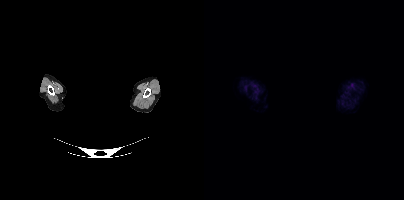
Findings: No tumor lesions annotated on this slice.
- Two-panel axial: CT | PSMA PET, [18F]PSMA-1007 tracer
- a rectangular block over the head has been blanked out for de-identification